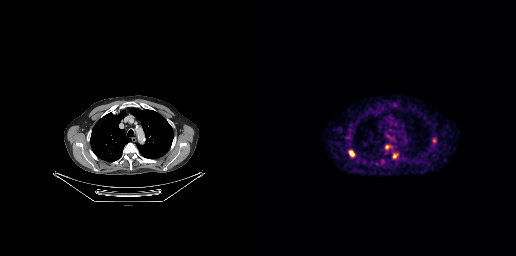
Paired axial CT (left) and PSMA PET (right), 68Ga tracer. PET matrix 256×256, 2.7 mm in-plane voxel size. Coordinates are pixels of the whole 516×256 image, on the PET (right) panel. PSMA-avid tumor lesion bounding box (x0,y0,x1,y1): [349,151,354,156]. Small PSMA-avid foci (2 to 4 PET voxels across) near (center x, center y): (382, 162), (434, 140), (386, 146), (394, 156).